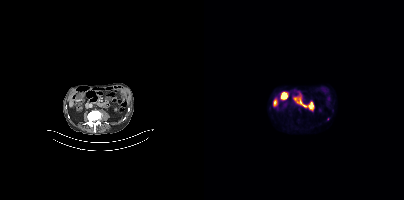
Coordinates are pixels of the whole 404×200 image, on the PET (right) panel. Small PSMA-avid focus (2 to 4 PET voxels across) near (center x, center y): (327, 118). Left: CT. Right: PSMA PET, same axial level, 18F-PSMA tracer.